Paired axial CT (left) and PSMA PET (right), 18F tracer. Slice 281 of 401.
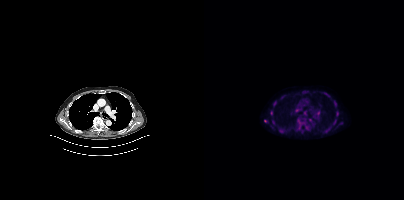
Coordinates are pixels of the whole 404×200 image, on the PET (right) panel. PSMA-avid tumor lesion bounding boxes (partial; 1 more focus not listed):
| # | x0 | y0 | x1 | y1 |
|---|---|---|---|---|
| 1 | 298 | 119 | 305 | 123 |
| 2 | 336 | 111 | 338 | 116 |
| 3 | 334 | 101 | 336 | 106 |
Small PSMA-avid foci (2 to 4 PET voxels across) near (center x, center y): (271, 112); (265, 121); (274, 103); (273, 122); (310, 119).